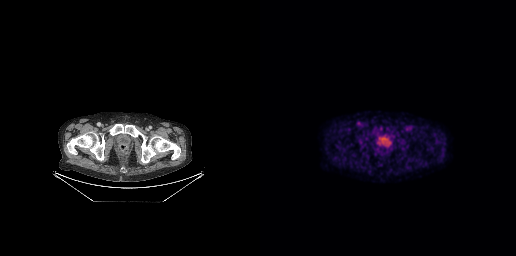
No tumor lesions annotated on this slice.